- Two-panel axial: CT | PSMA PET, 18F tracer
- acquired on Siemens Biograph mCT Flow 20
- PET matrix 200×200, 4.1 mm in-plane voxel size
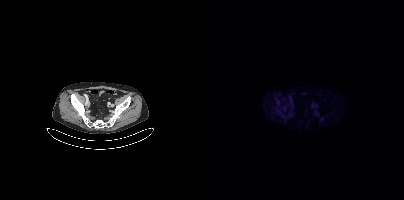
Findings: Negative for PSMA-avid disease on this slice.